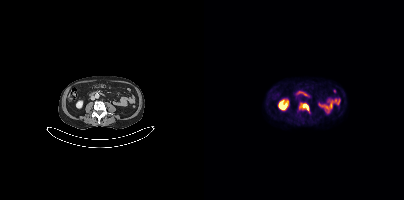
Two-panel axial: CT | PSMA PET, 18F-PSMA tracer. Slice position z = -80 mm. PET matrix 200×200, 4.1 mm in-plane voxel size. Coordinates are pixels of the whole 404×200 image, on the PET (right) panel. PSMA-avid tumor lesion bounding box (x0,y0,x1,y1): [299,103,309,112].